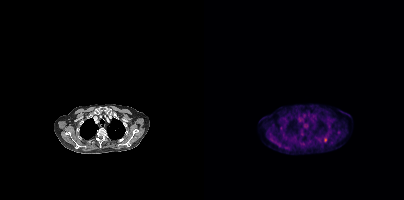
{"modality":"PSMA PET/CT","view":"axial","tracer":"18F-PSMA","image_size":[404,200],"boxes_on":"pet_panel","coord_format":"x0,y0,x1,y1","partial":true,"lesion_bboxes":[[324,137,327,142]],"small_foci_centers":[[339,132],[301,134],[303,143]]}